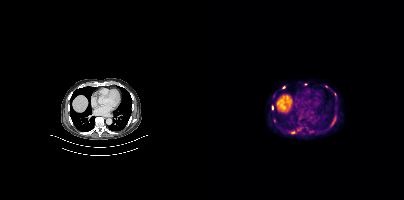
Technique: Two-panel axial: CT | PSMA PET, 18F tracer.
Findings: Coordinates are pixels of the whole 404×200 image, on the PET (right) panel. (showing 4 of 7 foci) PSMA-avid tumor lesion bounding box (x1, y1, x2, y2): x1=272 y1=105 x2=273 y2=109. Small PSMA-avid foci (2 to 4 PET voxels across) near (center x, center y): (292, 132); (283, 87); (326, 86).